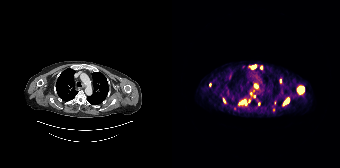
Coordinates are pixels of the whole 340×168 image, on the PET (right) panel. PSMA-avid tumor lesion bounding boxes (partial; 8 more foci not listed):
| # | x0 | y0 | x1 | y1 |
|---|---|---|---|---|
| 1 | 298 | 87 | 304 | 93 |
| 2 | 239 | 100 | 246 | 104 |
| 3 | 249 | 65 | 255 | 68 |
Small PSMA-avid foci (2 to 4 PET voxels across) near (center x, center y): (255, 85); (288, 100); (284, 103); (280, 80).
Two-panel axial: CT | PSMA PET, [68Ga]Ga-PSMA-11 tracer. Slice position z = -326 mm. PET matrix 168×168, 4.1 mm in-plane voxel size.